Two-panel axial: CT | PSMA PET, 18F tracer. Acquired on Siemens Biograph mCT Flow 20. Slice 289 of 377. PET matrix 200×200, 4.1 mm in-plane voxel size.
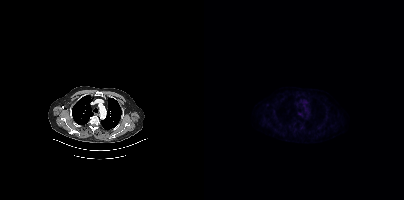
Negative for PSMA-avid disease on this slice.